Left: CT. Right: PSMA PET, same axial level, [68Ga]Ga-PSMA-11 tracer. Acquired on GE Discovery 690. Slice 60 of 263.
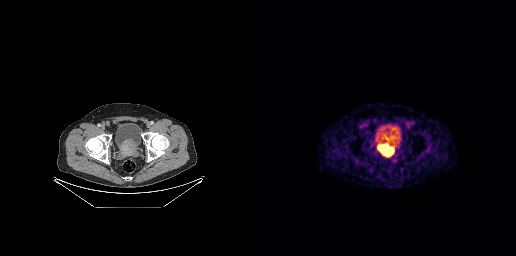
Coordinates are pixels of the whole 516×256 image, on the PET (right) panel. PSMA-avid tumor lesion bounding box (x0,y0,x1,y1): [378,144,393,156]. Small PSMA-avid focus (2 to 4 PET voxels across) near (center x, center y): (390, 139).